modality: PSMA PET/CT | tracer: [18F]PSMA-1007 | view: axial | PET matrix: 256×256
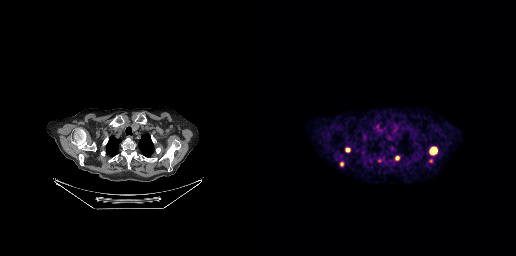
Coordinates are pixels of the whole 516×256 image, on the PET (right) panel. PSMA-avid tumor lesion bounding boxes (x0,y0,x1,y1): [430,147,437,154], [345,148,350,152], [395,156,399,160]. Small PSMA-avid focus (2 to 4 PET voxels across) near (center x, center y): (341, 163).